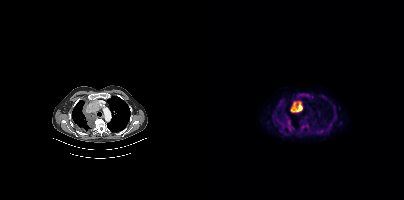
Two-panel axial: CT | PSMA PET, [18F]PSMA-1007 tracer. Slice position z = -1062 mm. Coordinates are pixels of the whole 404×200 image, on the PET (right) panel. PSMA-avid tumor lesion bounding boxes (x1, y1, x2, y2): x1=291 y1=101 x2=302 y2=112; x1=282 y1=119 x2=292 y2=129; x1=297 y1=93 x2=305 y2=98; x1=303 y1=124 x2=307 y2=125.